Left: CT. Right: PSMA PET, same axial level, 18F-PSMA tracer. Acquired on Siemens Biograph mCT Flow 20. PET matrix 200×200, 4.1 mm in-plane voxel size.
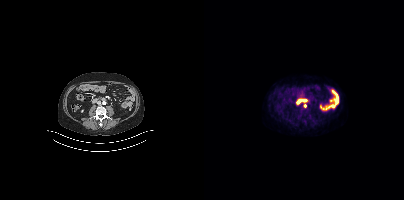
Coordinates are pixels of the whole 404×200 image, on the PET (right) panel. Small PSMA-avid focus (2 to 4 PET voxels across) near (center x, center y): (304, 105).